Face de-identified by blanking a block of the head.
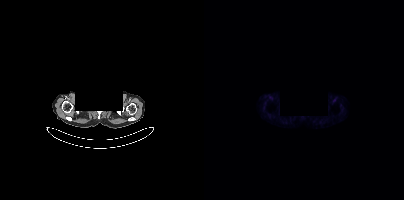
This slice has no annotated PSMA-avid lesion.